Two-panel axial: CT | PSMA PET, 18F tracer. PET matrix 200×200, 4.1 mm in-plane voxel size.
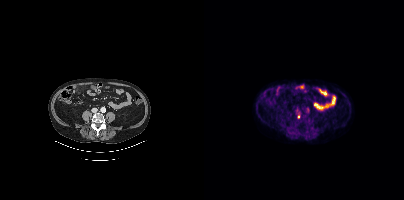
Coordinates are pixels of the whole 404×200 image, on the PET (right) panel. Small PSMA-avid focus (2 to 4 PET voxels across) near (center x, center y): (298, 116).